The face region was removed for patient privacy by blanking a rectangle over the head. Two-panel axial: CT | PSMA PET, [18F]PSMA-1007 tracer. Slice 409 of 423.
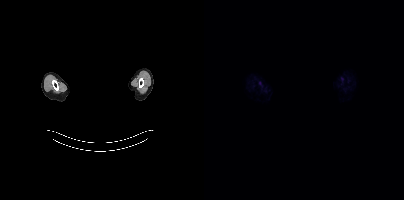
Negative for PSMA-avid disease on this slice.